- Two-panel axial: CT | PSMA PET, 18F-PSMA tracer
- acquired on Siemens Biograph mCT Flow 20
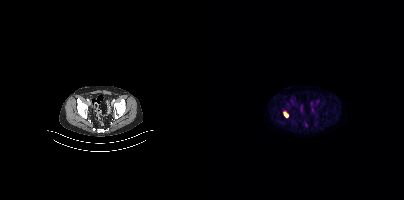
Findings: Coordinates are pixels of the whole 404×200 image, on the PET (right) panel. PSMA-avid tumor lesion bounding box (x0,y0,x1,y1): [283,112,288,117].